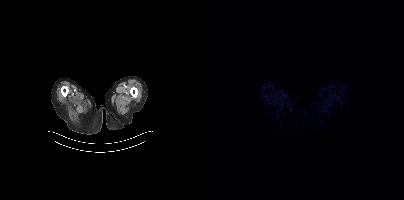
{"image_size":[404,200],"boxes_on":"pet_panel","coord_format":"x0,y0,x1,y1","psma_avid_lesions":false,"modality":"PSMA PET/CT","view":"axial","tracer":"[18F]PSMA-1007"}